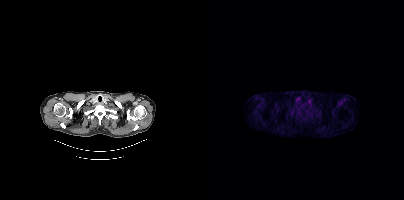
- Left: CT. Right: PSMA PET, same axial level, 18F tracer
Findings: Negative for PSMA-avid disease on this slice.